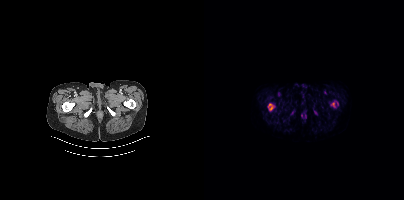
{"image_size":[404,200],"boxes_on":"pet_panel","coord_format":"x0,y0,x1,y1","partial":true,"lesion_bboxes":[[267,103,275,111]],"small_foci_centers":[[333,104]],"modality":"PSMA PET/CT","view":"axial","tracer":"18F"}